- Two-panel axial: CT | PSMA PET, 68Ga-PSMA tracer
- slice position z = -1470 mm
- PET matrix 200×200, 4.1 mm in-plane voxel size
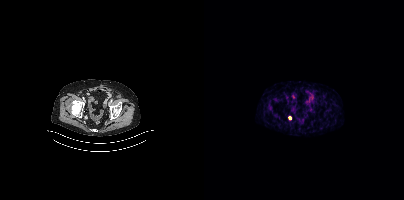
Findings: Coordinates are pixels of the whole 404×200 image, on the PET (right) panel. Small PSMA-avid focus (2 to 4 PET voxels across) near (center x, center y): (290, 118).